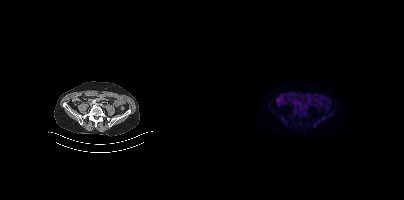
Coordinates are pixels of the whole 404×200 image, on the PET (right) panel. Small PSMA-avid focus (2 to 4 PET voxels across) near (center x, center y): (323, 117). Paired axial CT (left) and PSMA PET (right), 18F-PSMA tracer.